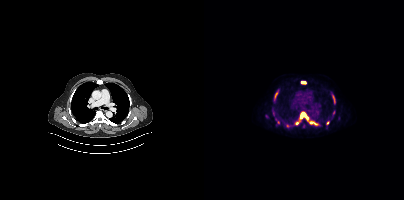
Coordinates are pixels of the whole 404×200 image, on the PET (right) panel. PSMA-avid tumor lesion bounding boxes (x1, y1, x2, y2): x1=300 y1=112 x2=317 y2=125 / x1=274 y1=91 x2=278 y2=100 / x1=332 y1=94 x2=335 y2=101 / x1=301 y1=81 x2=306 y2=83. Small PSMA-avid foci (2 to 4 PET voxels across) near (center x, center y): (278, 122) / (327, 122) / (297, 123) / (303, 126) / (287, 125) / (333, 111).
modality: PSMA PET/CT | tracer: [18F]PSMA-1007 | view: axial